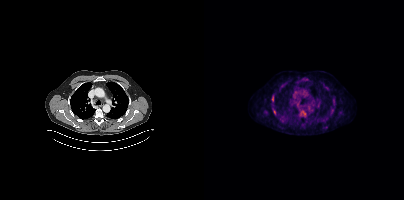
Coordinates are pixels of the whole 404×200 image, on the PET (right) panel. PSMA-avid tumor lesion bounding box (x1, y1, x2, y2): x1=301 y1=111 x2=305 y2=116. Small PSMA-avid foci (2 to 4 PET voxels across) near (center x, center y): (272, 98) / (273, 110) / (275, 112).